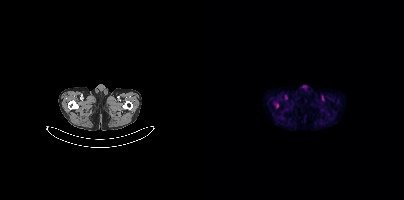
Coordinates are pixels of the whole 404×200 image, on the PET (right) panel. PSMA-avid tumor lesion bounding box (x1, y1, x2, y2): x1=275 y1=103 x2=278 y2=107. Two-panel axial: CT | PSMA PET, [18F]PSMA-1007 tracer. Acquired on Siemens Biograph mCT Flow 20. Slice 32 of 401.